Paired axial CT (left) and PSMA PET (right), 18F-PSMA tracer. PET matrix 200×200, 4.1 mm in-plane voxel size.
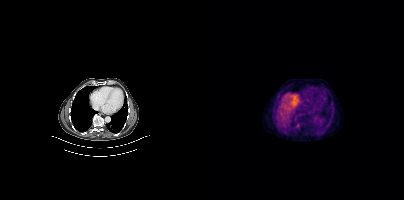
Coordinates are pixels of the whole 404×200 image, on the PET (right) panel. (showing 1 of 3 foci) Small PSMA-avid focus (2 to 4 PET voxels across) near (center x, center y): (297, 125).